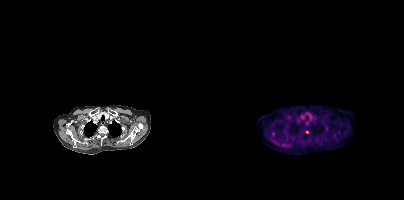
Coordinates are pixels of the whole 404×200 image, on the PET (right) panel. (showing 3 of 4 foci) Small PSMA-avid foci (2 to 4 PET voxels across) near (center x, center y): (273, 133) | (307, 132) | (334, 135).